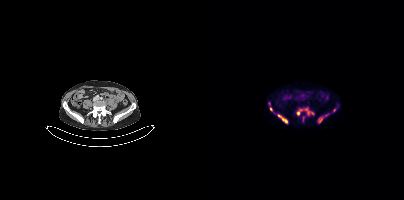
Coordinates are pixels of the whole 404×200 image, on the PET (right) panel. (showing 6 of 7 foci) PSMA-avid tumor lesion bounding boxes (x1, y1, x2, y2): x1=296 y1=107 x2=314 y2=115 | x1=277 y1=114 x2=288 y2=123 | x1=318 y1=114 x2=328 y2=123 | x1=269 y1=107 x2=272 y2=111 | x1=303 y1=116 x2=304 y2=121. Small PSMA-avid focus (2 to 4 PET voxels across) near (center x, center y): (334, 110).